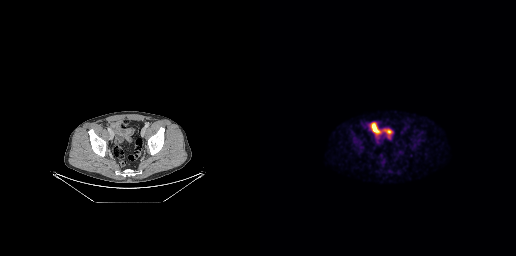
No PSMA-avid tumor lesions on this slice. Left: CT. Right: PSMA PET, same axial level, [18F]PSMA-1007 tracer. Acquired on GE Discovery 690.